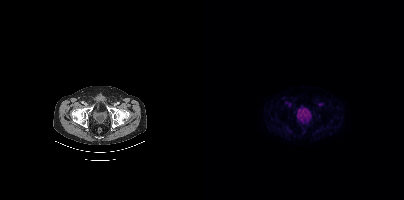
No PSMA-avid tumor lesions on this slice.